Technique: Paired axial CT (left) and PSMA PET (right), 18F-PSMA tracer. acquired on Siemens Biograph mCT Flow 20. PET matrix 200×200, 4.1 mm in-plane voxel size.
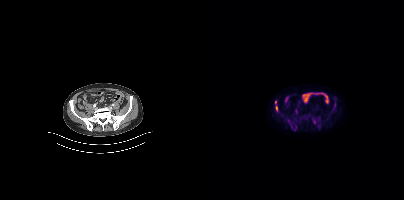
Findings: Coordinates are pixels of the whole 404×200 image, on the PET (right) panel. PSMA-avid tumor lesion bounding box (x1, y1, x2, y2): x1=275 y1=105 x2=277 y2=111. Small PSMA-avid foci (2 to 4 PET voxels across) near (center x, center y): (275, 102) / (296, 111) / (314, 122).